Technique: Paired axial CT (left) and PSMA PET (right), [68Ga]Ga-PSMA-11 tracer. acquired on Siemens Biograph mCT Flow 20. slice 215 of 393. PET matrix 200×200, 4.1 mm in-plane voxel size.
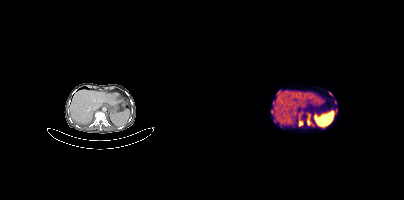
Findings: Coordinates are pixels of the whole 404×200 image, on the PET (right) panel. (showing 5 of 8 foci) PSMA-avid tumor lesion bounding boxes (x1, y1, x2, y2): x1=307 y1=114 x2=311 y2=125 | x1=299 y1=120 x2=303 y2=126 | x1=271 y1=108 x2=273 y2=113. Small PSMA-avid foci (2 to 4 PET voxels across) near (center x, center y): (274, 121) | (336, 110).